- Paired axial CT (left) and PSMA PET (right), 18F tracer
- acquired on Siemens Biograph mCT Flow 20
- slice 234 of 427
- PET matrix 200×200, 4.1 mm in-plane voxel size
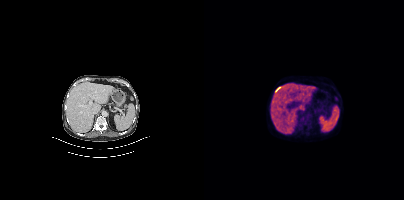
Findings: No PSMA-avid tumor lesions on this slice.